Paired axial CT (left) and PSMA PET (right), 18F-PSMA tracer. Acquired on Siemens Biograph mCT Flow 20.
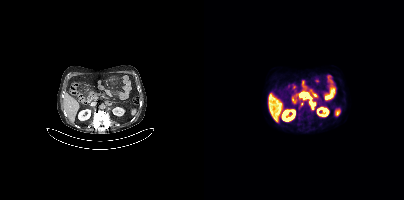
Coordinates are pixels of the whole 404×200 image, on the PET (right) panel. PSMA-avid tumor lesion bounding boxes (partial; 1 more focus not listed):
| # | x0 | y0 | x1 | y1 |
|---|---|---|---|---|
| 1 | 309 | 100 | 315 | 108 |
| 2 | 300 | 93 | 305 | 96 |
Small PSMA-avid focus (2 to 4 PET voxels across) near (center x, center y): (302, 103).